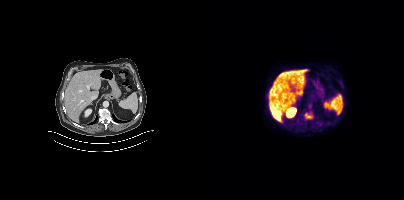
Paired axial CT (left) and PSMA PET (right), 18F-PSMA tracer. Acquired on Siemens Biograph mCT Flow 20. Coordinates are pixels of the whole 404×200 image, on the PET (right) panel. PSMA-avid tumor lesion bounding box (x1, y1, x2, y2): x1=305 y1=113 x2=312 y2=118.